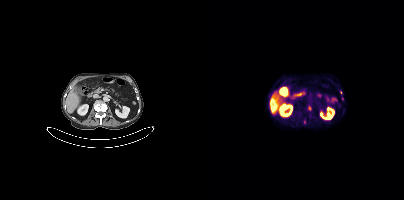
Coordinates are pixels of the whole 404×200 image, on the PET (right) panel. Small PSMA-avid foci (2 to 4 PET voxels across) near (center x, center y): (342, 98); (341, 93). Two-panel axial: CT | PSMA PET, [18F]PSMA-1007 tracer. Acquired on Siemens Biograph mCT Flow 20. Slice 197 of 415.